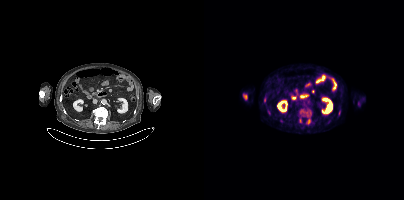
Coordinates are pixels of the whole 404×200 image, on the PET (right) panel. (showing 3 of 5 foci) Small PSMA-avid foci (2 to 4 PET voxels across) near (center x, center y): (264, 99); (308, 121); (281, 120).